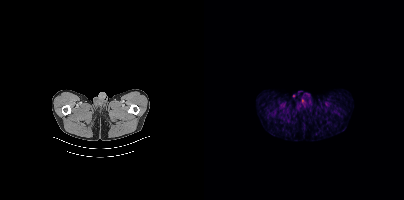
- Paired axial CT (left) and PSMA PET (right), 18F tracer
- slice 22 of 448
- PET matrix 200×200, 4.1 mm in-plane voxel size
Findings: No PSMA-avid tumor lesions on this slice.